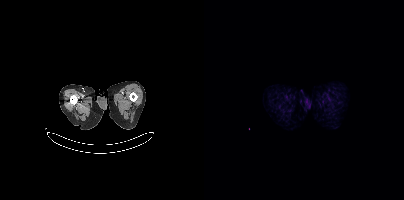
Negative for PSMA-avid disease on this slice.